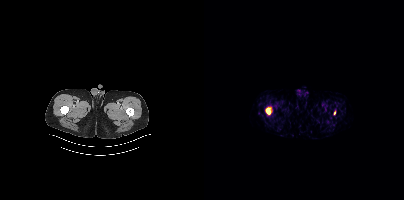
{"modality":"PSMA PET/CT","view":"axial","tracer":"[18F]PSMA-1007","image_size":[404,200],"boxes_on":"pet_panel","coord_format":"x0,y0,x1,y1","lesion_bboxes":[[266,107,270,114]],"small_foci_centers":[[334,113]]}